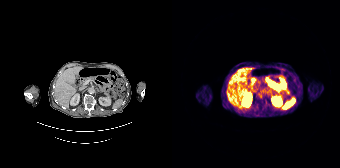
{"modality":"PSMA PET/CT","view":"axial","tracer":"68Ga-PSMA","image_size":[340,168],"boxes_on":"pet_panel","coord_format":"x0,y0,x1,y1","psma_avid_lesions":false}